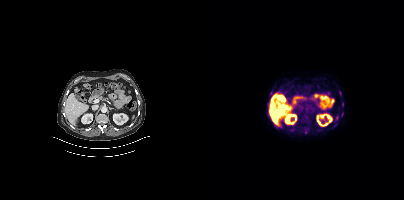
Coordinates are pixels of the whole 404×200 image, on the PET (right) panel. (showing 4 of 5 foci) PSMA-avid tumor lesion bounding box (x1, y1, x2, y2): x1=304 y1=128 x2=308 y2=133. Small PSMA-avid foci (2 to 4 PET voxels across) near (center x, center y): (271, 92) | (335, 125) | (342, 113).